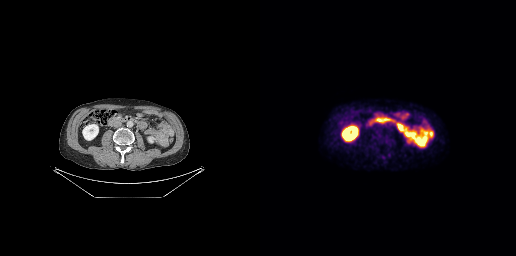
Left: CT. Right: PSMA PET, same axial level, [18F]PSMA-1007 tracer. PET matrix 256×256, 2.7 mm in-plane voxel size. Negative for PSMA-avid disease on this slice.